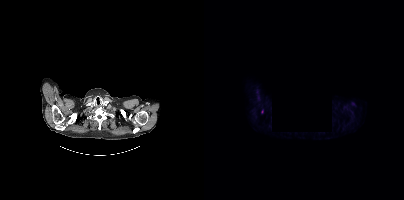
de-identification: rectangular block set to black | modality: PSMA PET/CT | tracer: 18F-PSMA | view: axial | PET matrix: 200×200
Coordinates are pixels of the whole 404×200 image, on the PET (right) panel. Small PSMA-avid focus (2 to 4 PET voxels across) near (center x, center y): (262, 111).